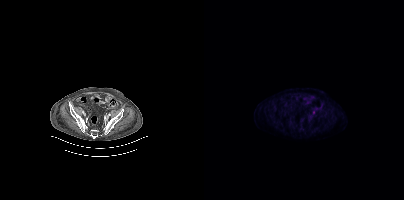
Coordinates are pixels of the whole 404×200 image, on the PET (right) panel. Small PSMA-avid focus (2 to 4 PET voxels across) near (center x, center y): (313, 111).